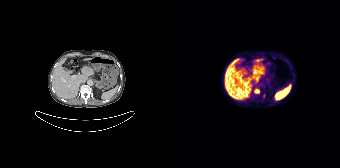
Two-panel axial: CT | PSMA PET, [68Ga]Ga-PSMA-11 tracer. Acquired on Siemens Biograph 64-4R TruePoint. Coordinates are pixels of the whole 340×168 image, on the PET (right) panel. Small PSMA-avid focus (2 to 4 PET voxels across) near (center x, center y): (255, 91).